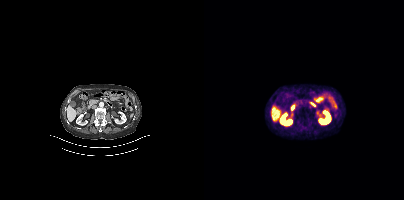
Left: CT. Right: PSMA PET, same axial level, 68Ga tracer. Acquired on Siemens Biograph mCT Flow 20. No tumor lesions annotated on this slice.